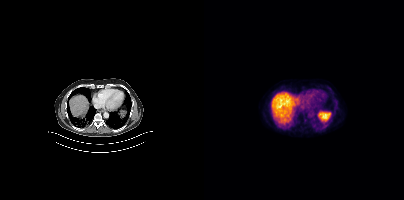
Findings: Only PSMA-avid lesion pieces thinner than 2 PET voxels on this slice (not listed).
- Left: CT. Right: PSMA PET, same axial level, 18F-PSMA tracer
- PET matrix 200×200, 4.1 mm in-plane voxel size